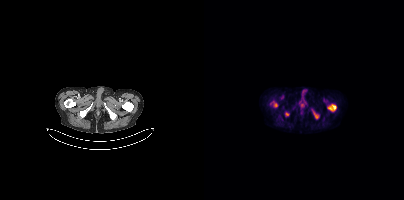
Coordinates are pixels of the whole 404×200 image, on the PET (right) panel. PSMA-avid tumor lesion bounding boxes (x0,y0,x1,y1): [328,104,336,110] [273,101,277,107] [314,113,317,118]. Small PSMA-avid focus (2 to 4 PET voxels across) near (center x, center y): (286, 113).
modality: PSMA PET/CT | tracer: 18F-PSMA | view: axial